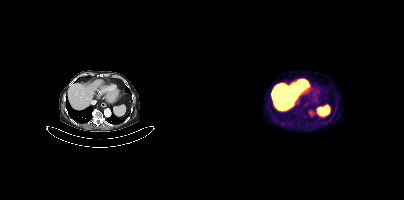
Findings: This slice has no annotated PSMA-avid lesion.
Technique: Two-panel axial: CT | PSMA PET, [18F]PSMA-1007 tracer.